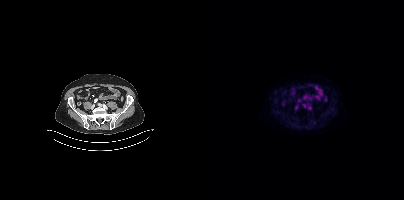
{"modality":"PSMA PET/CT","view":"axial","tracer":"[18F]PSMA-1007","image_size":[404,200],"boxes_on":"pet_panel","coord_format":"x0,y0,x1,y1","psma_avid_lesions":false}